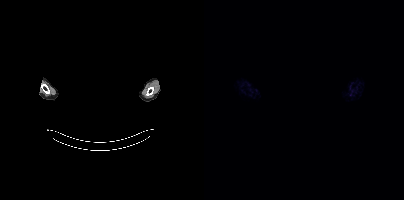
This slice has no annotated PSMA-avid lesion. Two-panel axial: CT | PSMA PET, [18F]PSMA-1007 tracer. Slice 380 of 385. The head region is masked for de-identification.